Two-panel axial: CT | PSMA PET, [18F]PSMA-1007 tracer. Slice position z = -1296 mm. PET matrix 200×200, 4.1 mm in-plane voxel size.
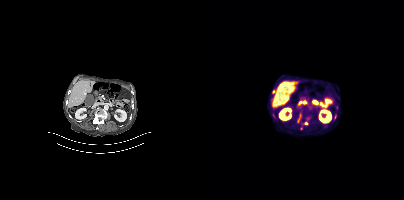
Coordinates are pixels of the whole 404×200 image, on the PET (right) panel. PSMA-avid tumor lesion bounding boxes:
| # | x0 | y0 | x1 | y1 |
|---|---|---|---|---|
| 1 | 297 | 118 | 308 | 129 |
| 2 | 334 | 115 | 336 | 119 |
Small PSMA-avid focus (2 to 4 PET voxels across) near (center x, center y): (273, 91).